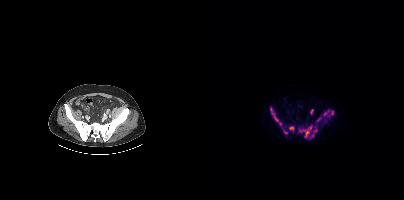
Coordinates are pixels of the whole 404×200 image, on the PET (right) panel. PSMA-avid tumor lesion bounding boxes (x0, y0)-(x1, y1): (323, 110)-(333, 117) / (303, 126)-(311, 137) / (270, 108)-(278, 121) / (289, 126)-(294, 130) / (313, 129)-(317, 132) / (316, 117)-(321, 121). Small PSMA-avid foci (2 to 4 PET voxels across) near (center x, center y): (285, 132) / (280, 123) / (300, 131).